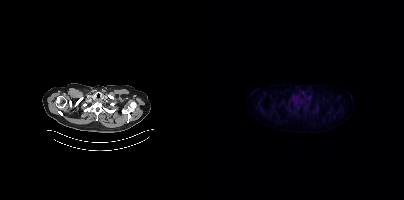
No tumor lesions annotated on this slice.